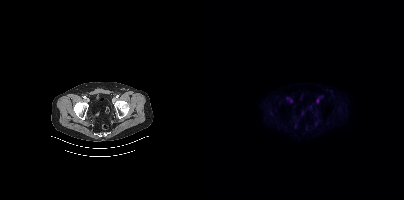
Findings: No PSMA-avid tumor lesions on this slice.
Technique: Two-panel axial: CT | PSMA PET, 18F tracer. PET matrix 200×200, 4.1 mm in-plane voxel size.